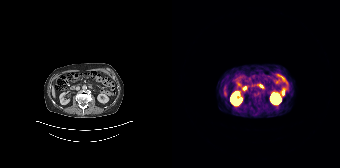
- Two-panel axial: CT | PSMA PET, 68Ga tracer
- acquired on Siemens Biograph 64-4R TruePoint
- slice 79 of 165
- PET matrix 168×168, 4.1 mm in-plane voxel size
Findings: No tumor lesions annotated on this slice.